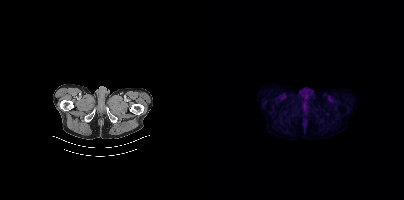
{"modality":"PSMA PET/CT","view":"axial","tracer":"[18F]PSMA-1007","image_size":[404,200],"boxes_on":"pet_panel","coord_format":"x0,y0,x1,y1","psma_avid_lesions":false}